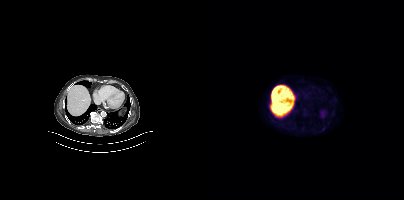
Coordinates are pixels of the whole 404×200 image, on the PET (right) panel. Small PSMA-avid focus (2 to 4 PET voxels across) near (center x, center y): (323, 128).
modality: PSMA PET/CT | tracer: [18F]PSMA-1007 | view: axial | PET matrix: 200×200